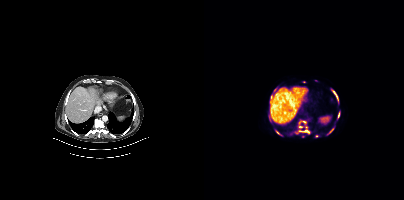
- Paired axial CT (left) and PSMA PET (right), [18F]PSMA-1007 tracer
- acquired on Siemens Biograph mCT Flow 20
- slice 215 of 367
- PET matrix 200×200, 4.1 mm in-plane voxel size
Findings: Coordinates are pixels of the whole 404×200 image, on the PET (right) panel. (showing 7 of 9 foci) PSMA-avid tumor lesion bounding boxes (x0, y0)-(x1, y1): (299, 130)-(309, 133) | (333, 91)-(337, 98) | (330, 128)-(333, 132) | (338, 113)-(339, 117). Small PSMA-avid foci (2 to 4 PET voxels across) near (center x, center y): (300, 126) | (274, 90) | (277, 132).